Left: CT. Right: PSMA PET, same axial level, 68Ga-PSMA tracer. Slice 120 of 195. PET matrix 168×168, 4.1 mm in-plane voxel size.
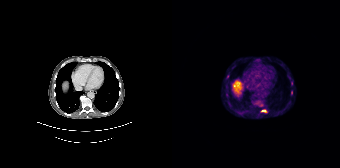
Coordinates are pixels of the whole 340×168 image, on the PET (right) panel. PSMA-avid tumor lesion bounding boxes (partial; 1 more focus not listed):
| # | x0 | y0 | x1 | y1 |
|---|---|---|---|---|
| 1 | 256 | 102 | 264 | 106 |
| 2 | 226 | 93 | 228 | 97 |
| 3 | 261 | 110 | 267 | 112 |
Small PSMA-avid foci (2 to 4 PET voxels across) near (center x, center y): (227, 76); (291, 92); (291, 83).